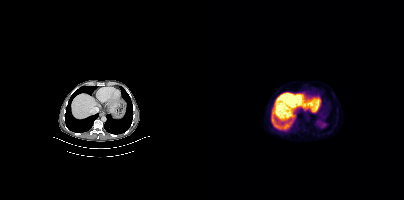
Technique: Two-panel axial: CT | PSMA PET, 18F-PSMA tracer. slice 260 of 435.
Findings: No PSMA-avid tumor lesions on this slice.